- Two-panel axial: CT | PSMA PET, 18F tracer
- PET matrix 200×200, 4.1 mm in-plane voxel size
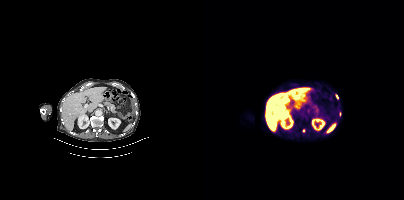
Findings: Coordinates are pixels of the whole 404×200 image, on the PET (right) panel. PSMA-avid tumor lesion bounding box (x1, y1, x2, y2): x1=335 y1=94 x2=338 y2=99. Small PSMA-avid foci (2 to 4 PET voxels across) near (center x, center y): (303, 130) | (340, 113).